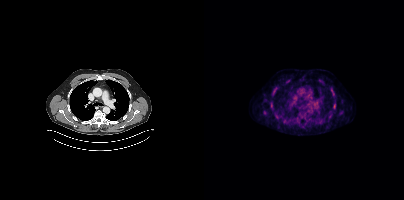
{"modality":"PSMA PET/CT","view":"axial","tracer":"18F","image_size":[404,200],"boxes_on":"pet_panel","coord_format":"x0,y0,x1,y1","partial":true,"lesion_bboxes":[],"small_foci_centers":[[333,94]]}